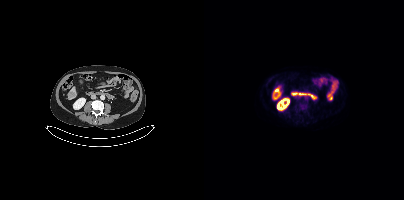
modality: PSMA PET/CT | tracer: 18F-PSMA | view: axial
No tumor lesions annotated on this slice.